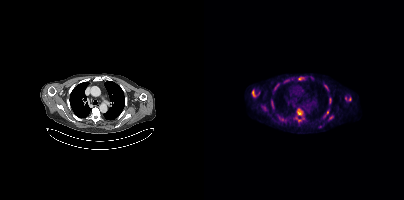
Two-panel axial: CT | PSMA PET, 18F tracer. PET matrix 200×200, 4.1 mm in-plane voxel size. Coordinates are pixels of the whole 404×200 image, on the PET (right) panel. (showing 10 of 11 foci) PSMA-avid tumor lesion bounding boxes (x1, y1, x2, y2): x1=297 y1=109 x2=302 y2=115 | x1=298 y1=77 x2=303 y2=80 | x1=323 y1=111 x2=328 y2=117 | x1=329 y1=116 x2=333 y2=119 | x1=275 y1=83 x2=278 y2=87 | x1=252 y1=91 x2=254 y2=95 | x1=329 y1=98 x2=331 y2=103. Small PSMA-avid foci (2 to 4 PET voxels across) near (center x, center y): (272, 103) | (299, 120) | (345, 98).